Left: CT. Right: PSMA PET, same axial level, [18F]PSMA-1007 tracer.
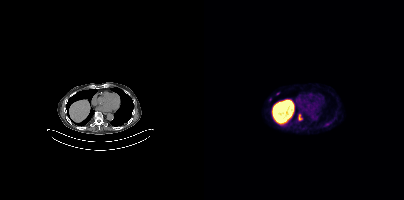
Coordinates are pixels of the whole 404×200 image, on the PET (right) panel. PSMA-avid tumor lesion bounding box (x0,y0,x1,y1): [298,114,302,120]. Small PSMA-avid focus (2 to 4 PET voxels across) near (center x, center y): (278, 93).